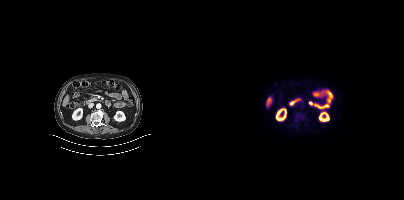
{"image_size":[404,200],"boxes_on":"pet_panel","coord_format":"x0,y0,x1,y1","psma_avid_lesions":false,"modality":"PSMA PET/CT","view":"axial","tracer":"18F"}